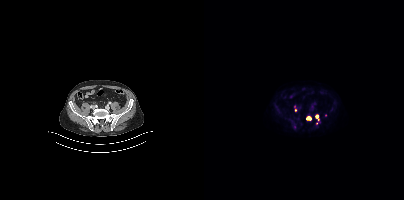
Two-panel axial: CT | PSMA PET, 18F tracer. Acquired on Siemens Biograph mCT Flow 20. Slice position z = -1312 mm.
Coordinates are pixels of the whole 404×200 image, on the PET (right) panel. PSMA-avid tumor lesion bounding boxes (partial; 3 more foci not listed):
| # | x0 | y0 | x1 | y1 |
|---|---|---|---|---|
| 1 | 307 | 117 | 311 | 119 |
Small PSMA-avid focus (2 to 4 PET voxels across) near (center x, center y): (295, 110).